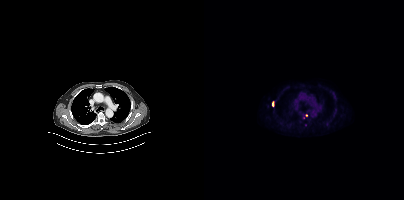
Findings: Coordinates are pixels of the whole 404×200 image, on the PET (right) panel. (showing 1 of 2 foci) Small PSMA-avid focus (2 to 4 PET voxels across) near (center x, center y): (272, 103).
- Paired axial CT (left) and PSMA PET (right), [18F]PSMA-1007 tracer
- slice 310 of 421
- PET matrix 200×200, 4.1 mm in-plane voxel size